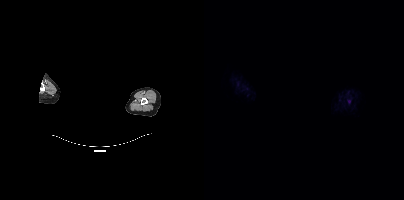
- head region blanked for anonymization (face removed)
- Paired axial CT (left) and PSMA PET (right), 18F tracer
Findings: No PSMA-avid tumor lesions on this slice.